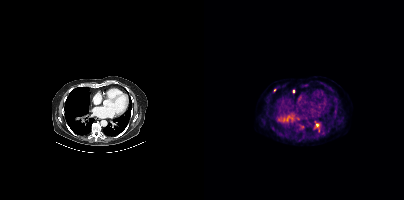
Coordinates are pixels of the whole 404×200 image, on the PET (right) panel. (showing 6 of 8 foci) PSMA-avid tumor lesion bounding boxes (x0, y0)-(x1, y1): (313, 124)-(318, 129) / (287, 116)-(289, 120). Small PSMA-avid foci (2 to 4 PET voxels across) near (center x, center y): (280, 119) / (293, 91) / (274, 90) / (318, 129).